Left: CT. Right: PSMA PET, same axial level, 68Ga tracer. Acquired on Siemens Biograph 64-4R TruePoint. PET matrix 168×168, 4.1 mm in-plane voxel size.
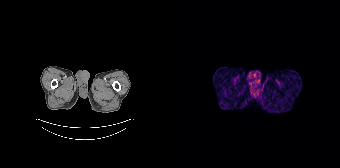
This slice has no annotated PSMA-avid lesion.